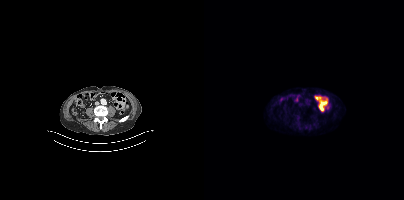
Two-panel axial: CT | PSMA PET, [18F]PSMA-1007 tracer. Acquired on Siemens Biograph mCT Flow 20. PET matrix 200×200, 4.1 mm in-plane voxel size. This slice has no annotated PSMA-avid lesion.